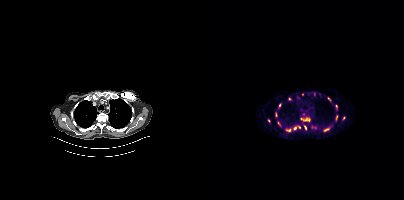
Coordinates are pixels of the whole 404×200 image, on the PET (right) panel. PSMA-avid tumor lesion bounding boxes:
| # | x0 | y0 | x1 | y1 |
|---|---|---|---|---|
| 1 | 300 | 117 | 310 | 121 |
| 2 | 293 | 126 | 300 | 129 |
| 3 | 324 | 128 | 329 | 131 |
| 4 | 275 | 112 | 277 | 117 |
| 5 | 278 | 103 | 281 | 108 |
| 6 | 277 | 121 | 281 | 126 |
| 7 | 304 | 125 | 306 | 129 |
Small PSMA-avid foci (2 to 4 PET voxels across) near (center x, center y): (269, 120); (314, 93); (329, 98); (336, 106); (302, 94); (289, 130); (298, 97); (343, 118).
Two-panel axial: CT | PSMA PET, [18F]PSMA-1007 tracer. Slice 369 of 466.